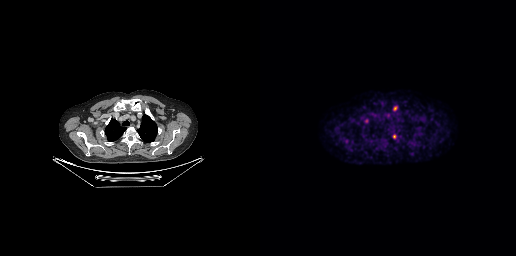
Paired axial CT (left) and PSMA PET (right), [18F]PSMA-1007 tracer. Acquired on GE Discovery 690. Slice position z = -141 mm.
Coordinates are pixels of the whole 516×256 image, on the PET (right) panel. PSMA-avid tumor lesion bounding boxes:
| # | x0 | y0 | x1 | y1 |
|---|---|---|---|---|
| 1 | 393 | 106 | 397 | 110 |
Small PSMA-avid foci (2 to 4 PET voxels across) near (center x, center y): (366, 120); (394, 136).